Paired axial CT (left) and PSMA PET (right), 18F-PSMA tracer. Acquired on Siemens Biograph mCT Flow 20. PET matrix 200×200, 4.1 mm in-plane voxel size.
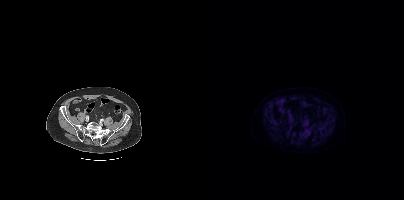
Negative for PSMA-avid disease on this slice.